Technique: Paired axial CT (left) and PSMA PET (right), [18F]PSMA-1007 tracer. PET matrix 200×200, 4.1 mm in-plane voxel size.
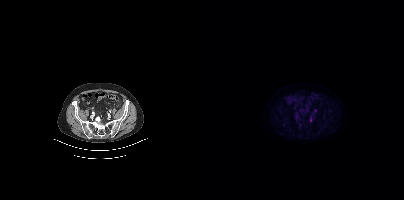
Findings: Coordinates are pixels of the whole 404×200 image, on the PET (right) panel. Small PSMA-avid focus (2 to 4 PET voxels across) near (center x, center y): (315, 110).